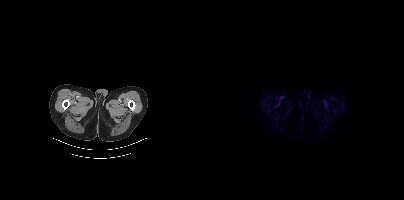
Left: CT. Right: PSMA PET, same axial level, [18F]PSMA-1007 tracer. Negative for PSMA-avid disease on this slice.